Technique: Two-panel axial: CT | PSMA PET, [18F]PSMA-1007 tracer. PET matrix 200×200, 4.1 mm in-plane voxel size.
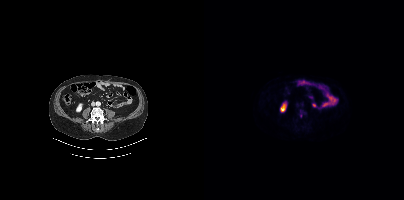
Findings: Coordinates are pixels of the whole 404×200 image, on the PET (right) panel. Small PSMA-avid focus (2 to 4 PET voxels across) near (center x, center y): (300, 115).